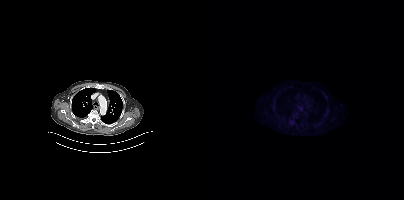
{"modality":"PSMA PET/CT","view":"axial","tracer":"[18F]PSMA-1007","image_size":[404,200],"boxes_on":"pet_panel","coord_format":"x0,y0,x1,y1","psma_avid_lesions":false}